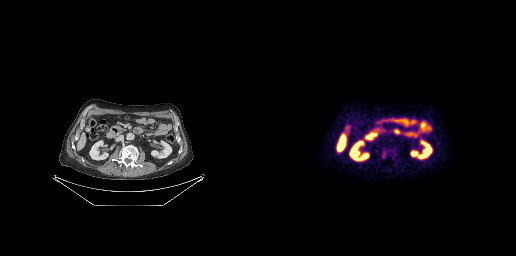
- Left: CT. Right: PSMA PET, same axial level, 18F-PSMA tracer
- acquired on GE Discovery 690
- slice position z = -441 mm
- PET matrix 256×256, 2.7 mm in-plane voxel size
Findings: Coordinates are pixels of the whole 516×256 image, on the PET (right) panel. PSMA-avid tumor lesion bounding box (x0, y0)-(x1, y1): (382, 149)-(386, 158). Small PSMA-avid focus (2 to 4 PET voxels across) near (center x, center y): (388, 150).